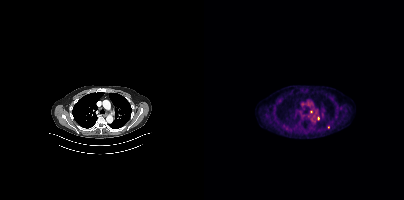
Coordinates are pixels of the whole 404×200 image, on the PET (right) panel. (showing 2 of 3 foci) Small PSMA-avid foci (2 to 4 PET voxels across) near (center x, center y): (311, 111) / (318, 118).